Two-panel axial: CT | PSMA PET, [18F]PSMA-1007 tracer. PET matrix 200×200, 4.1 mm in-plane voxel size. Facial anatomy redacted by setting a rectangular region of the head to black.
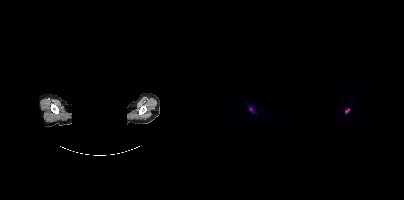
Coordinates are pixels of the whole 404×200 image, on the PET (right) panel. PSMA-avid tumor lesion bounding boxes:
| # | x0 | y0 | x1 | y1 |
|---|---|---|---|---|
| 1 | 249 | 106 | 254 | 113 |
| 2 | 345 | 108 | 349 | 113 |